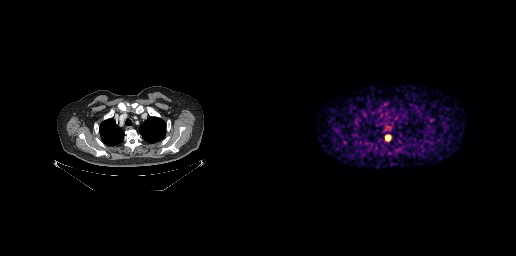
Coordinates are pixels of the whole 516×256 image, on the PET (right) panel. PSMA-avid tumor lesion bounding box (x0,y0,x1,y1): [386,135,390,140].